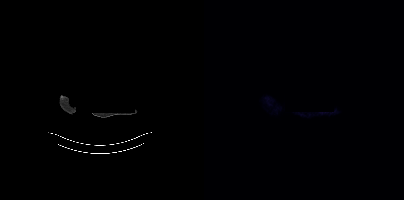
This slice has no annotated PSMA-avid lesion. Paired axial CT (left) and PSMA PET (right), 18F-PSMA tracer. Acquired on Siemens Biograph mCT Flow 20. Slice 381 of 427. De-identified by setting a box covering the face to black before release.